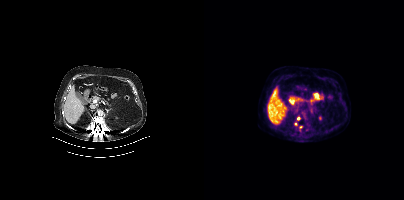
modality: PSMA PET/CT | tracer: [18F]PSMA-1007 | view: axial | PET matrix: 200×200
Coordinates are pixels of the whole 404×200 image, on the PET (right) panel. Small PSMA-avid foci (2 to 4 PET voxels across) near (center x, center y): (298, 117) | (296, 124) | (300, 127).